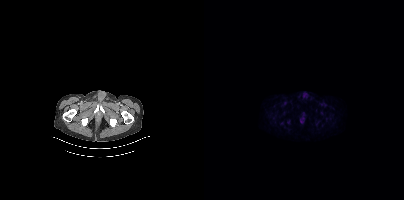
{"image_size":[404,200],"boxes_on":"pet_panel","coord_format":"x0,y0,x1,y1","psma_avid_lesions":false,"modality":"PSMA PET/CT","view":"axial","tracer":"18F-PSMA"}